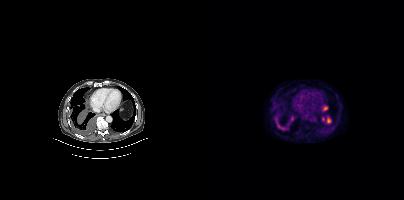
Coordinates are pixels of the whole 404×200 image, on the PET (right) panel. PSMA-avid tumor lesion bounding boxes (x0, y0)-(x1, y1): (274, 117)-(287, 130); (289, 115)-(295, 122).
modality: PSMA PET/CT | tracer: 18F | view: axial | PET matrix: 200×200